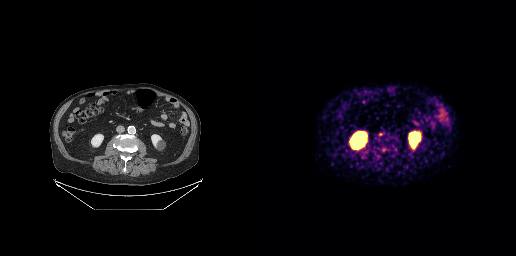
Only PSMA-avid lesion pieces thinner than 2 PET voxels on this slice (not listed).